Technique: Paired axial CT (left) and PSMA PET (right), [18F]PSMA-1007 tracer. slice 152 of 427.
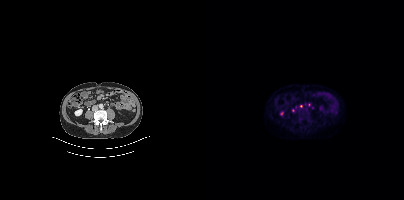
Findings: Coordinates are pixels of the whole 404×200 image, on the PET (right) panel. (showing 1 of 2 foci) Small PSMA-avid focus (2 to 4 PET voxels across) near (center x, center y): (301, 106).